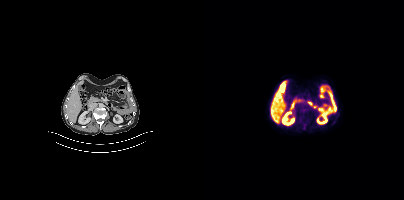
Findings: Negative for PSMA-avid disease on this slice.
- Two-panel axial: CT | PSMA PET, [18F]PSMA-1007 tracer
- acquired on Siemens Biograph mCT Flow 20
- slice 185 of 413